Technique: Two-panel axial: CT | PSMA PET, 18F-PSMA tracer. PET matrix 200×200, 4.1 mm in-plane voxel size.
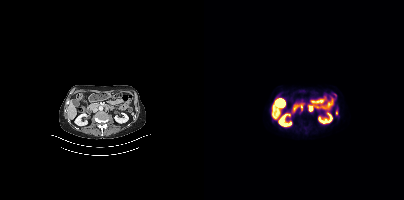
Findings: Coordinates are pixels of the whole 404×200 image, on the PET (right) panel. Small PSMA-avid foci (2 to 4 PET voxels across) near (center x, center y): (310, 108) | (301, 109).